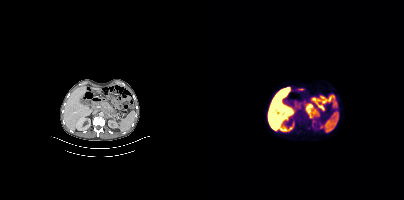
Coordinates are pixels of the whole 404×200 image, on the PET (right) panel. (showing 1 of 2 foci) PSMA-avid tumor lesion bounding box (x0,y0,x1,y1): [306,104,318,118].